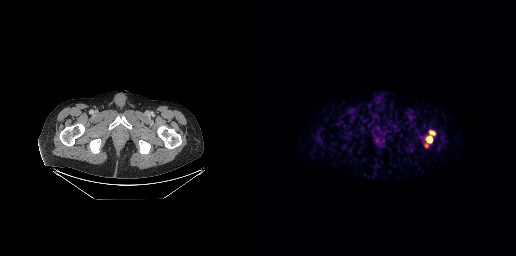
Coordinates are pixels of the whole 516×256 image, on the PET (right) panel. PSMA-avid tumor lesion bounding box (x0,y0,x1,y1): [426,130,435,143]. Small PSMA-avid focus (2 to 4 PET voxels across) near (center x, center y): (426, 145).